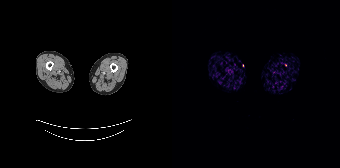
This slice has no annotated PSMA-avid lesion.
modality: PSMA PET/CT | tracer: [68Ga]Ga-PSMA-11 | view: axial | PET matrix: 168×168